Privacy masking over the head, with the pixels inside a rectangle set to black.
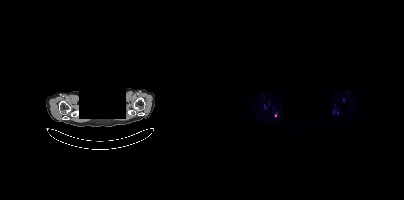
Coordinates are pixels of the whole 404×200 image, on the PET (right) panel. PSMA-avid tumor lesion bounding box (x0, y0)-(x1, y1): (264, 104)-(266, 108). Small PSMA-avid foci (2 to 4 PET voxels across) near (center x, center y): (337, 113); (275, 115).